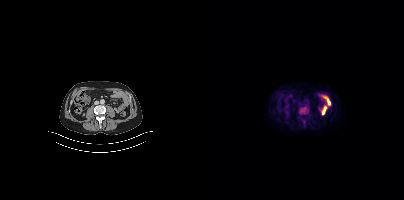
Paired axial CT (left) and PSMA PET (right), [18F]PSMA-1007 tracer. Coordinates are pixels of the whole 404×200 image, on the PET (right) panel. (showing 1 of 2 foci) Small PSMA-avid focus (2 to 4 PET voxels across) near (center x, center y): (302, 110).